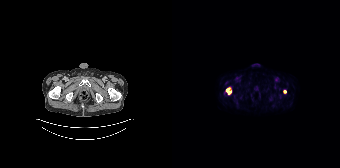
Left: CT. Right: PSMA PET, same axial level, 18F-PSMA tracer. Slice 24 of 165. PET matrix 168×168, 4.1 mm in-plane voxel size. Coordinates are pixels of the whole 340×168 image, on the PET (right) panel. PSMA-avid tumor lesion bounding box (x0,y0,x1,y1): [226,87,231,94]. Small PSMA-avid focus (2 to 4 PET voxels across) near (center x, center y): (284, 91).